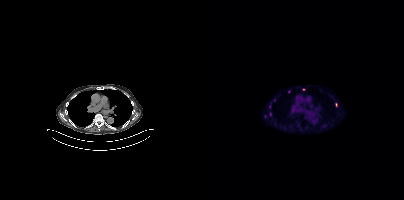
Coordinates are pixels of the whole 404×200 image, on the PET (right) panel. Small PSMA-avid foci (2 to 4 PET voxels across) near (center x, center y): (336, 104) | (303, 89) | (288, 91).